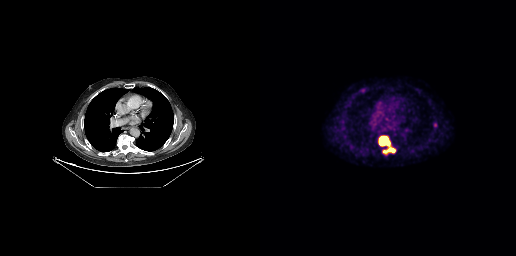
{"image_size":[516,256],"boxes_on":"pet_panel","coord_format":"x0,y0,x1,y1","lesion_bboxes":[[378,135,395,154],[433,122,437,127]],"small_foci_centers":[[363,90]],"modality":"PSMA PET/CT","view":"axial","tracer":"18F"}